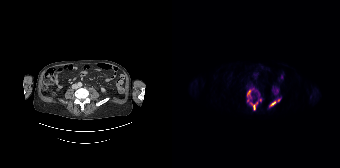
Coordinates are pixels of the whole 340×168 image, on the PET (right) panel. PSMA-avid tumor lesion bounding boxes (x1, y1, x2, y2): x1=247 y1=89 x2=251 y2=101; x1=250 y1=102 x2=257 y2=110; x1=269 y1=101 x2=274 y2=106. Small PSMA-avid foci (2 to 4 PET voxels across) near (center x, center y): (260, 100); (278, 100).